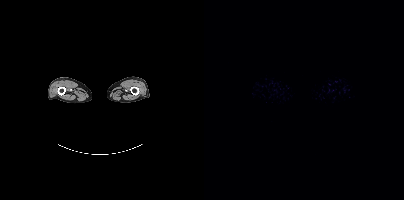
No tumor lesions annotated on this slice. Paired axial CT (left) and PSMA PET (right), [18F]PSMA-1007 tracer. Slice 1 of 508.